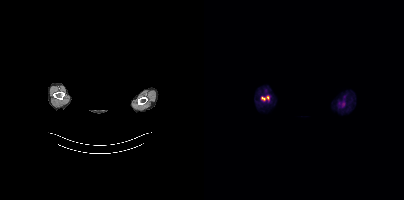
Technique: Paired axial CT (left) and PSMA PET (right), 18F tracer. acquired on Siemens Biograph mCT Flow 20. PET matrix 200×200, 4.1 mm in-plane voxel size.
Note: Head region blanked for anonymization (face removed).
Findings: No tumor lesions annotated on this slice.